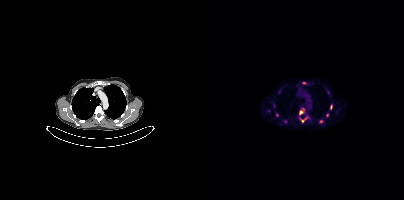
Technique: Paired axial CT (left) and PSMA PET (right), 18F tracer. acquired on Siemens Biograph mCT Flow 20. slice position z = -1018 mm. PET matrix 200×200, 4.1 mm in-plane voxel size.
Findings: Coordinates are pixels of the whole 404×200 image, on the PET (right) panel. (showing 8 of 12 foci) PSMA-avid tumor lesion bounding boxes (x1, y1, x2, y2): x1=299 y1=108 x2=305 y2=115 / x1=299 y1=116 x2=308 y2=122 / x1=330 y1=104 x2=332 y2=109 / x1=319 y1=120 x2=323 y2=123 / x1=302 y1=82 x2=306 y2=84 / x1=326 y1=113 x2=328 y2=117. Small PSMA-avid foci (2 to 4 PET voxels across) near (center x, center y): (277, 114) / (285, 121).